- Paired axial CT (left) and PSMA PET (right), 18F-PSMA tracer
- slice 232 of 401
- PET matrix 200×200, 4.1 mm in-plane voxel size
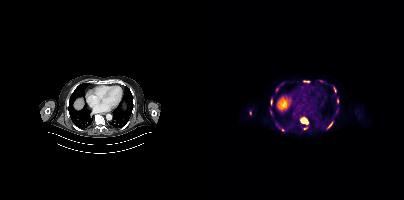
Findings: Coordinates are pixels of the whole 404×200 image, on the PET (right) panel. (showing 11 of 14 foci) PSMA-avid tumor lesion bounding boxes (x1, y1, x2, y2): x1=300 y1=117 x2=308 y2=124; x1=303 y1=80 x2=309 y2=82; x1=303 y1=127 x2=307 y2=129; x1=271 y1=99 x2=272 y2=104; x1=328 y1=122 x2=332 y2=127; x1=334 y1=88 x2=336 y2=92. Small PSMA-avid foci (2 to 4 PET voxels across) near (center x, center y): (320, 81); (250, 112); (276, 89); (282, 130); (337, 100).